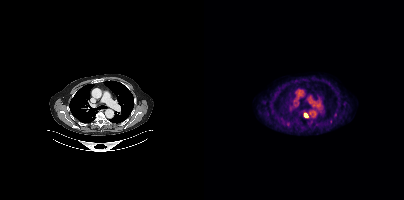
Left: CT. Right: PSMA PET, same axial level, 18F tracer. Slice position z = -318 mm. PET matrix 200×200, 4.1 mm in-plane voxel size.
Coordinates are pixels of the whole 404×200 image, on the PET (right) panel. PSMA-avid tumor lesion bounding boxes (partial; 2 more foci not listed):
| # | x0 | y0 | x1 | y1 |
|---|---|---|---|---|
| 1 | 304 | 113 | 308 | 117 |